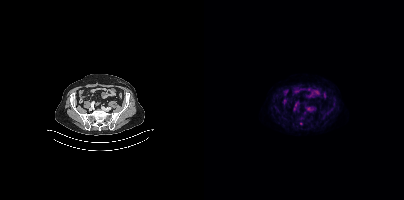
{"image_size":[404,200],"boxes_on":"pet_panel","coord_format":"x0,y0,x1,y1","lesion_bboxes":[[299,116,303,120]],"modality":"PSMA PET/CT","view":"axial","tracer":"[18F]PSMA-1007"}